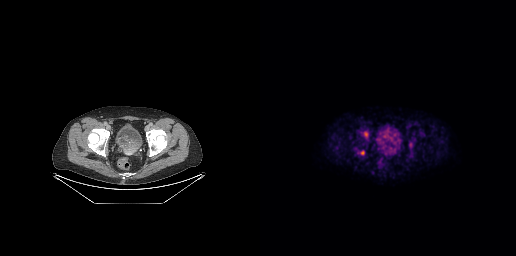
{"modality":"PSMA PET/CT","view":"axial","tracer":"[18F]PSMA-1007","image_size":[516,256],"boxes_on":"pet_panel","coord_format":"x0,y0,x1,y1","lesion_bboxes":[],"small_foci_centers":[[366,134],[362,152]]}